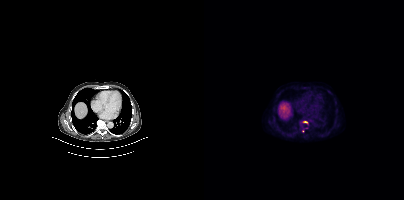
Coordinates are pixels of the whole 404×200 image, on the PET (right) panel. PSMA-avid tumor lesion bounding boxes (partial; 1 more focus not listed):
| # | x0 | y0 | x1 | y1 |
|---|---|---|---|---|
| 1 | 303 | 121 | 307 | 123 |
Left: CT. Right: PSMA PET, same axial level, 18F-PSMA tracer. PET matrix 200×200, 4.1 mm in-plane voxel size.